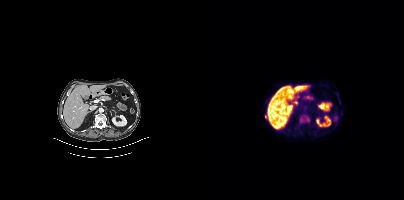
Two-panel axial: CT | PSMA PET, 18F-PSMA tracer. Slice 212 of 452. PET matrix 200×200, 4.1 mm in-plane voxel size.
Coordinates are pixels of the whole 404×200 image, on the PET (right) panel. PSMA-avid tumor lesion bounding boxes (partial; 1 more focus not listed):
| # | x0 | y0 | x1 | y1 |
|---|---|---|---|---|
| 1 | 300 | 115 | 310 | 123 |